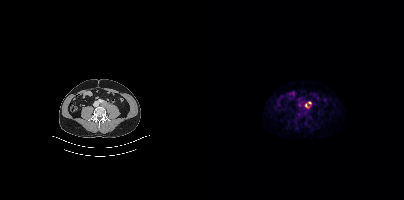
{"modality":"PSMA PET/CT","view":"axial","tracer":"18F-PSMA","image_size":[404,200],"boxes_on":"pet_panel","coord_format":"x0,y0,x1,y1","lesion_bboxes":[[305,102,311,108]]}